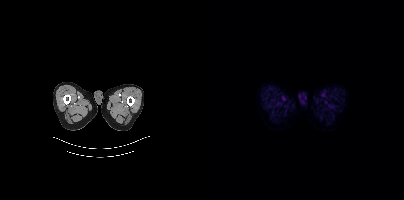
This slice has no annotated PSMA-avid lesion.